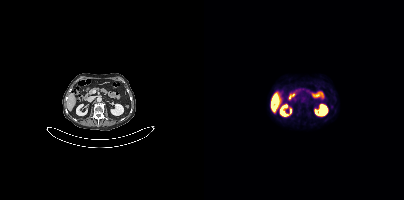
{"modality":"PSMA PET/CT","view":"axial","tracer":"18F","image_size":[404,200],"boxes_on":"pet_panel","coord_format":"x0,y0,x1,y1","psma_avid_lesions":false}